The head region is masked for de-identification.
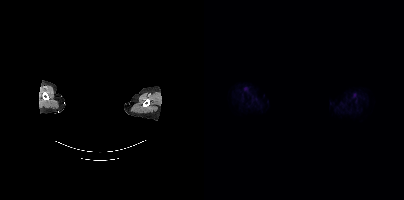
No PSMA-avid tumor lesions on this slice.